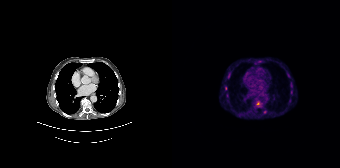
Two-panel axial: CT | PSMA PET, 68Ga-PSMA tracer.
Coordinates are pixels of the whole 340×168 image, on the PET (right) panel. PSMA-avid tumor lesion bounding boxes (partial; 5 more foci not listed):
| # | x0 | y0 | x1 | y1 |
|---|---|---|---|---|
| 1 | 256 | 101 | 262 | 107 |
| 2 | 228 | 73 | 230 | 77 |
Small PSMA-avid foci (2 to 4 PET voxels across) near (center x, center y): (264, 111); (254, 110).